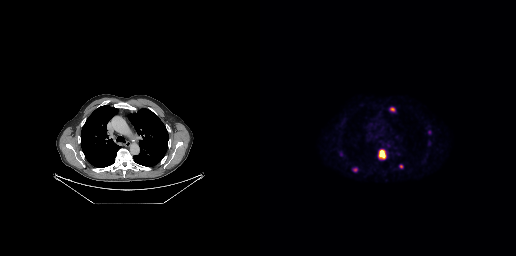
{"image_size":[516,256],"boxes_on":"pet_panel","coord_format":"x0,y0,x1,y1","lesion_bboxes":[[378,149,386,159],[390,107,395,111],[353,168,357,171]],"small_foci_centers":[[401,166],[429,132]],"modality":"PSMA PET/CT","view":"axial","tracer":"18F"}